Two-panel axial: CT | PSMA PET, [18F]PSMA-1007 tracer. Acquired on GE Discovery 690. PET matrix 256×256, 2.7 mm in-plane voxel size.
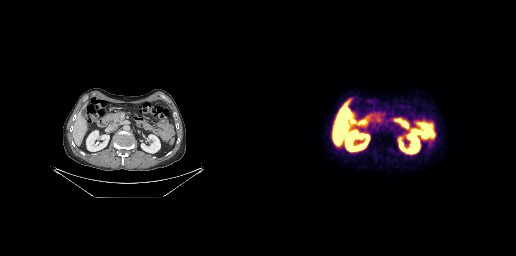
Coordinates are pixels of the whole 516×256 image, on the PET (right) panel. PSMA-avid tumor lesion bounding boxes:
| # | x0 | y0 | x1 | y1 |
|---|---|---|---|---|
| 1 | 391 | 125 | 394 | 129 |